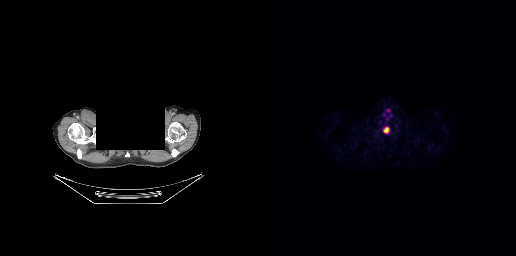
Findings: Coordinates are pixels of the whole 516×256 image, on the PET (right) panel. PSMA-avid tumor lesion bounding box (x0, y0)-(x1, y1): (383, 127)-(389, 133).
Technique: Two-panel axial: CT | PSMA PET, 18F tracer. PET matrix 256×256, 2.7 mm in-plane voxel size.
Note: Facial anatomy redacted by setting a rectangular region of the head to black.